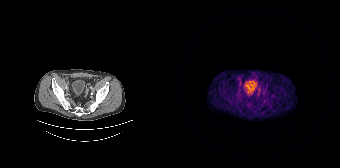
Left: CT. Right: PSMA PET, same axial level, 68Ga-PSMA tracer. Acquired on Siemens Biograph 64-4R TruePoint. Slice 29 of 165. Coordinates are pixels of the whole 340×168 image, on the PET (right) panel. Small PSMA-avid focus (2 to 4 PET voxels across) near (center x, center y): (272, 95).